Two-panel axial: CT | PSMA PET, 18F tracer. Slice position z = -415 mm.
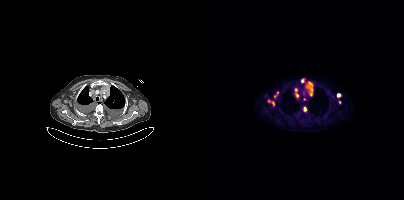
Coordinates are pixels of the whole 404×200 image, on the PET (right) panel. PSMA-avid tumor lesion bounding boxes:
| # | x0 | y0 | x1 | y1 |
|---|---|---|---|---|
| 1 | 306 | 83 | 312 | 96 |
| 2 | 267 | 99 | 275 | 106 |
| 3 | 295 | 88 | 298 | 97 |
| 4 | 273 | 92 | 278 | 98 |
| 5 | 337 | 93 | 340 | 97 |
| 6 | 303 | 107 | 306 | 111 |
| 7 | 301 | 78 | 304 | 82 |
Small PSMA-avid foci (2 to 4 PET voxels across) near (center x, center y): (339, 102); (304, 99).